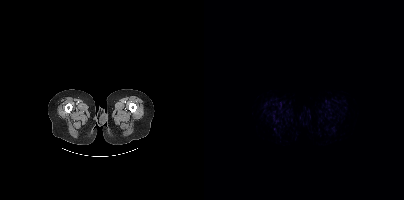
Negative for PSMA-avid disease on this slice.